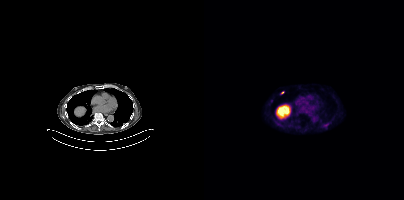
Two-panel axial: CT | PSMA PET, 18F tracer. Coordinates are pixels of the whole 404×200 image, on the PET (right) panel. Small PSMA-avid focus (2 to 4 PET voxels across) near (center x, center y): (282, 92).